Paired axial CT (left) and PSMA PET (right), [18F]PSMA-1007 tracer. Slice position z = -986 mm.
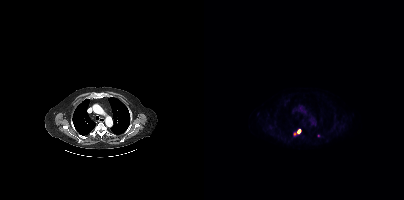
Coordinates are pixels of the whole 404×200 image, on the PET (right) panel. PSMA-avid tumor lesion bounding boxes (partial; 1 more focus not listed):
| # | x0 | y0 | x1 | y1 |
|---|---|---|---|---|
| 1 | 297 | 129 | 300 | 133 |
Small PSMA-avid focus (2 to 4 PET voxels across) near (center x, center y): (294, 133).